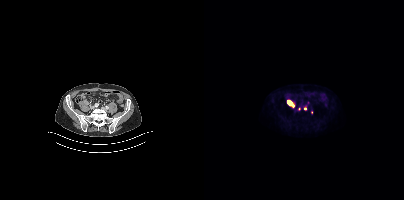
{"image_size":[404,200],"boxes_on":"pet_panel","coord_format":"x0,y0,x1,y1","partial":true,"lesion_bboxes":[[287,100,294,107]],"small_foci_centers":[[305,108],[311,112]],"modality":"PSMA PET/CT","view":"axial","tracer":"[18F]PSMA-1007"}